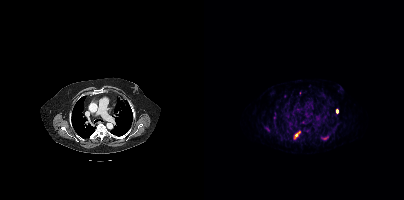
Coordinates are pixels of the whole 404×200 image, on the PET (right) panel. (showing 2 of 5 foci) PSMA-avid tumor lesion bounding boxes (x0,y0,x1,y1): [293,130,300,139]; [336,108,338,113].